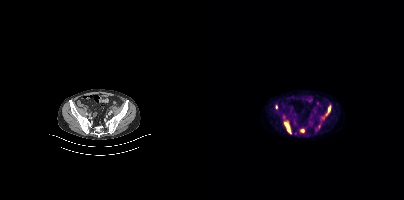
{"modality":"PSMA PET/CT","view":"axial","tracer":"18F-PSMA","image_size":[404,200],"boxes_on":"pet_panel","coord_format":"x0,y0,x1,y1","partial":true,"lesion_bboxes":[[284,122,291,133],[325,105,330,115],[300,129,304,132]],"small_foci_centers":[[276,107]]}